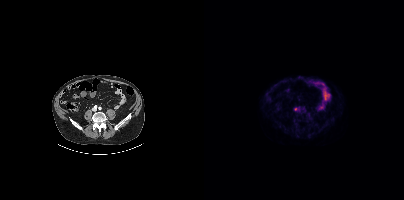
{"modality":"PSMA PET/CT","view":"axial","tracer":"18F","image_size":[404,200],"boxes_on":"pet_panel","coord_format":"x0,y0,x1,y1","lesion_bboxes":[[294,108,298,110]]}